Technique: Two-panel axial: CT | PSMA PET, 18F tracer. acquired on Siemens Biograph mCT Flow 20. slice 117 of 454. PET matrix 200×200, 4.1 mm in-plane voxel size.
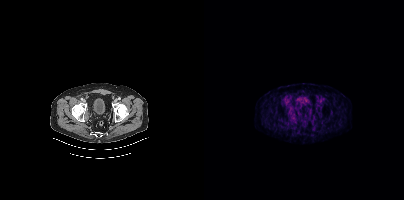
Findings: This slice has no annotated PSMA-avid lesion.